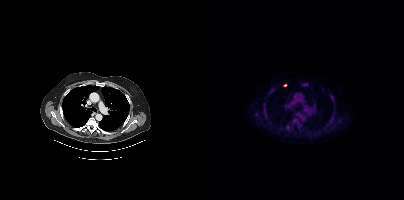
Coordinates are pixels of the whole 404×200 image, on the PET (right) panel. (showing 3 of 4 foci) PSMA-avid tumor lesion bounding box (x0,y0,x1,y1): [286,125,289,129]. Small PSMA-avid foci (2 to 4 PET voxels across) near (center x, center y): (266, 117); (285, 85).
modality: PSMA PET/CT | tracer: 18F | view: axial